Technique: Paired axial CT (left) and PSMA PET (right), 18F tracer. acquired on Siemens Biograph mCT Flow 20.
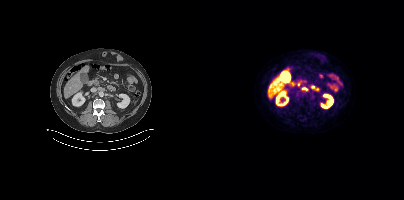
Findings: Coordinates are pixels of the whole 404×200 image, on the PET (right) panel. Small PSMA-avid focus (2 to 4 PET voxels across) near (center x, center y): (297, 95).